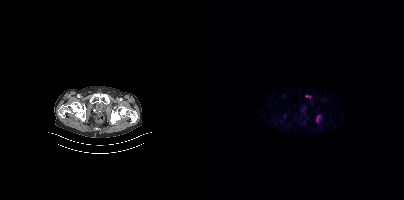
Coordinates are pixels of the whole 404×200 image, on the PET (right) panel. PSMA-avid tumor lesion bounding boxes:
| # | x0 | y0 | x1 | y1 |
|---|---|---|---|---|
| 1 | 316 | 115 | 320 | 122 |
Small PSMA-avid foci (2 to 4 PET voxels across) near (center x, center y): (306, 95); (309, 96).
Paired axial CT (left) and PSMA PET (right), 18F tracer.